Technique: Paired axial CT (left) and PSMA PET (right), 18F tracer. acquired on Siemens Biograph mCT Flow 20. slice 187 of 444. PET matrix 200×200, 4.1 mm in-plane voxel size.
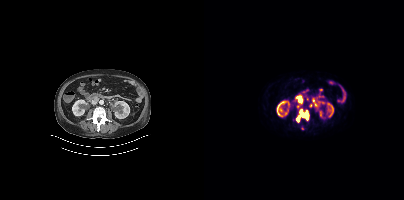
Findings: Coordinates are pixels of the whole 404×200 image, on the PET (right) panel. PSMA-avid tumor lesion bounding boxes (x0, y0)-(x1, y1): (296, 109)-(309, 122); (298, 98)-(302, 103). Small PSMA-avid foci (2 to 4 PET voxels across) near (center x, center y): (298, 106); (311, 105); (313, 100).